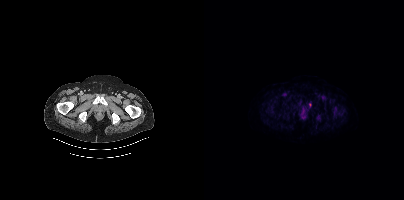
Coordinates are pixels of the whole 404×200 image, on the PET (right) panel. PSMA-avid tumor lesion bounding box (x0, y0)-(x1, y1): (317, 116)-(321, 120). Small PSMA-avid foci (2 to 4 PET voxels across) near (center x, center y): (335, 114) | (303, 109) | (341, 112) | (287, 117) | (300, 101) | (310, 105) | (272, 105). Two-panel axial: CT | PSMA PET, 18F-PSMA tracer.